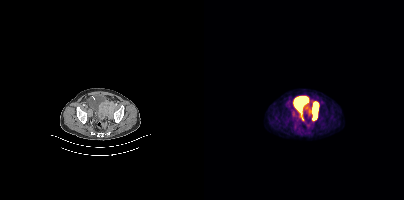
{"modality":"PSMA PET/CT","view":"axial","tracer":"18F-PSMA","image_size":[404,200],"boxes_on":"pet_panel","coord_format":"x0,y0,x1,y1","lesion_bboxes":[[313,102,318,119]]}